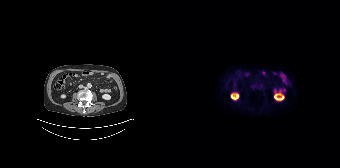
Findings: This slice has no annotated PSMA-avid lesion.
Technique: Paired axial CT (left) and PSMA PET (right), 18F tracer. slice 69 of 165. PET matrix 168×168, 4.1 mm in-plane voxel size.